modality: PSMA PET/CT | tracer: 18F | view: axial | deidentification: rectangular block over head set to black
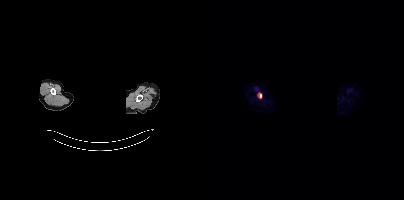
Coordinates are pixels of the whole 404×200 image, on the PET (right) panel. PSMA-avid tumor lesion bounding box (x0, y0)-(x1, y1): (257, 92)-(262, 98).